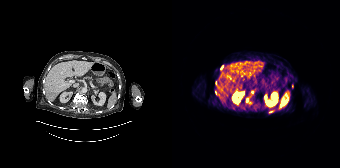
Technique: Two-panel axial: CT | PSMA PET, [68Ga]Ga-PSMA-11 tracer.
Findings: Coordinates are pixels of the whole 340×168 image, on the PET (right) panel. (showing 4 of 5 foci) Small PSMA-avid foci (2 to 4 PET voxels across) near (center x, center y): (216, 92), (252, 92), (221, 67), (247, 100).